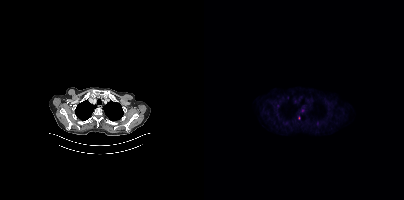
Paired axial CT (left) and PSMA PET (right), [18F]PSMA-1007 tracer. Acquired on Siemens Biograph mCT Flow 20. Slice 332 of 421. PET matrix 200×200, 4.1 mm in-plane voxel size. Only PSMA-avid lesion pieces thinner than 2 PET voxels on this slice (not listed).